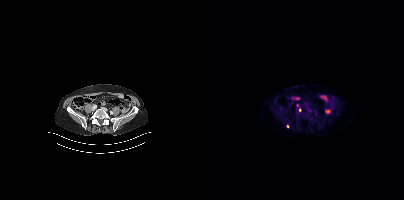
- Two-panel axial: CT | PSMA PET, [18F]PSMA-1007 tracer
- slice position z = -1361 mm
- PET matrix 200×200, 4.1 mm in-plane voxel size
Findings: Coordinates are pixels of the whole 404×200 image, on the PET (right) panel. Small PSMA-avid foci (2 to 4 PET voxels across) near (center x, center y): (287, 126) | (299, 109).